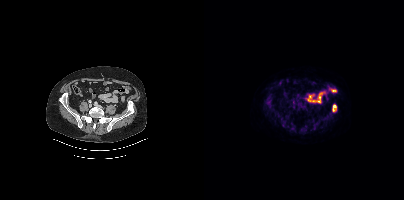
Technique: Left: CT. Right: PSMA PET, same axial level, 18F-PSMA tracer. slice position z = -724 mm.
Findings: Coordinates are pixels of the whole 404×200 image, on the PET (right) panel. PSMA-avid tumor lesion bounding box (x0, y0)-(x1, y1): (332, 104)-(336, 111).